The face region was removed for patient privacy by blanking a rectangle over the head. Paired axial CT (left) and PSMA PET (right), 18F-PSMA tracer. Acquired on Siemens Biograph mCT Flow 20.
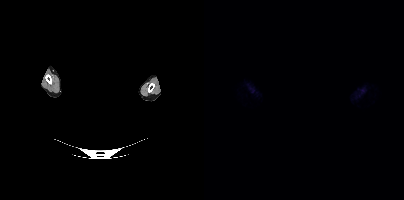
This slice has no annotated PSMA-avid lesion.